Technique: Two-panel axial: CT | PSMA PET, 18F-PSMA tracer. PET matrix 200×200, 4.1 mm in-plane voxel size.
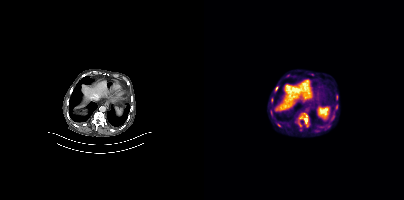
Findings: Coordinates are pixels of the whole 404×200 image, on the PET (right) panel. (showing 2 of 3 foci) PSMA-avid tumor lesion bounding box (x1, y1, x2, y2): x1=299 y1=114 x2=307 y2=124. Small PSMA-avid focus (2 to 4 PET voxels across) near (center x, center y): (300, 124).